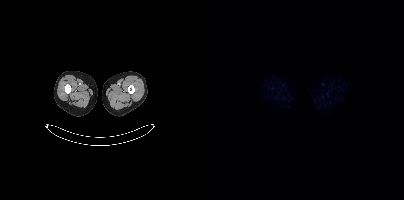
Findings: No PSMA-avid tumor lesions on this slice.
- Two-panel axial: CT | PSMA PET, 18F tracer
- PET matrix 200×200, 4.1 mm in-plane voxel size